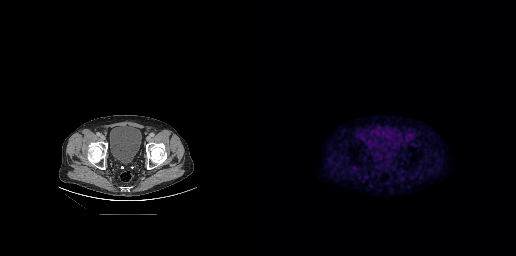
This slice has no annotated PSMA-avid lesion.